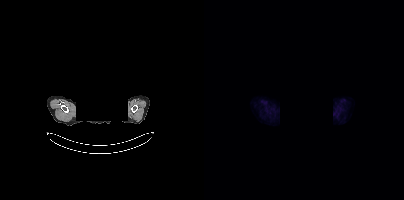
A rectangular block over the head has been blanked out for de-identification.
Negative for PSMA-avid disease on this slice.